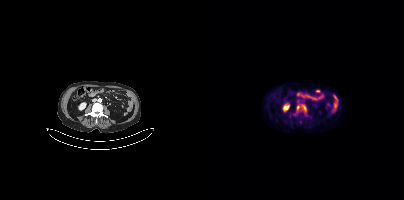
Coordinates are pixels of the whole 404×200 image, on the PET (right) panel. PSMA-avid tumor lesion bounding box (x1, y1, x2, y2): x1=297 y1=104 x2=306 y2=112.